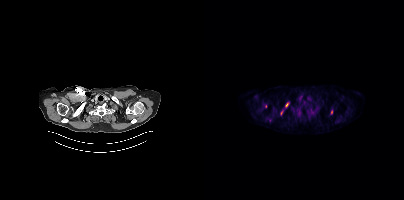
Technique: Left: CT. Right: PSMA PET, same axial level, 18F-PSMA tracer. slice 342 of 411. PET matrix 200×200, 4.1 mm in-plane voxel size.
Findings: Coordinates are pixels of the whole 404×200 image, on the PET (right) panel. PSMA-avid tumor lesion bounding boxes (x0,y0,x1,y1): [285,103,288,107], [331,110,332,114]. Small PSMA-avid foci (2 to 4 PET voxels across) near (center x, center y): (281, 112), (265, 106).